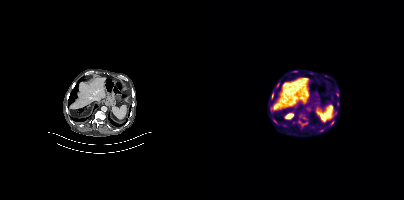
Technique: Left: CT. Right: PSMA PET, same axial level, 18F-PSMA tracer. slice 193 of 367.
Findings: Coordinates are pixels of the whole 404×200 image, on the PET (right) panel. PSMA-avid tumor lesion bounding box (x1, y1, x2, y2): x1=271 y1=92 x2=273 y2=97. Small PSMA-avid focus (2 to 4 PET voxels across) near (center x, center y): (332, 122).